Technique: Left: CT. Right: PSMA PET, same axial level, 68Ga tracer. acquired on Siemens Biograph 64-4R TruePoint. PET matrix 168×168, 4.1 mm in-plane voxel size.
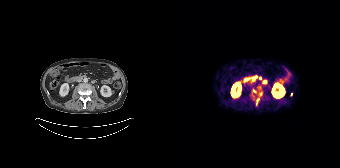
Findings: Coordinates are pixels of the whole 340×168 image, on the PET (right) panel. PSMA-avid tumor lesion bounding box (x0, y0)-(x1, y1): (250, 93)-(255, 100). Small PSMA-avid foci (2 to 4 PET voxels across) near (center x, center y): (264, 81) | (260, 78) | (291, 94) | (253, 78).